Technique: Left: CT. Right: PSMA PET, same axial level, [18F]PSMA-1007 tracer. acquired on Siemens Biograph mCT Flow 20. slice position z = 92 mm. PET matrix 200×200, 4.1 mm in-plane voxel size.
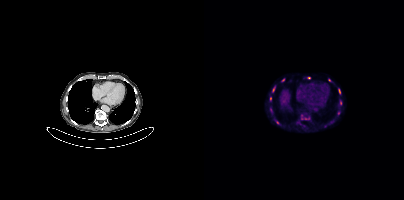
Findings: Coordinates are pixels of the whole 404×200 image, on the PET (right) panel. (showing 6 of 7 foci) PSMA-avid tumor lesion bounding box (x0,y0,x1,y1): [339,89,340,93]. Small PSMA-avid foci (2 to 4 PET voxels across) near (center x, center y): (340, 102), (283, 80), (273, 89), (270, 98), (308, 77).